Two-panel axial: CT | PSMA PET, [68Ga]Ga-PSMA-11 tracer. Acquired on Siemens Biograph mCT Flow 20. PET matrix 200×200, 4.1 mm in-plane voxel size.
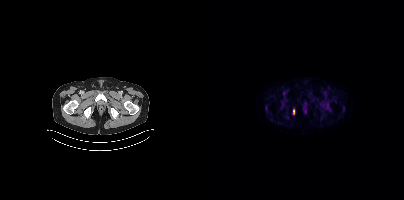
Coordinates are pixels of the whole 404×200 image, on the PET (right) panel. PSMA-avid tumor lesion bounding boxes:
| # | x0 | y0 | x1 | y1 |
|---|---|---|---|---|
| 1 | 293 | 110 | 294 | 114 |